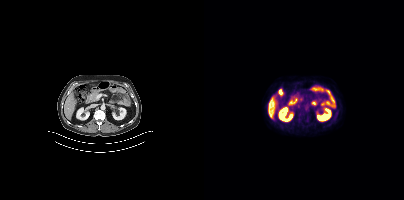
{"modality":"PSMA PET/CT","view":"axial","tracer":"18F","image_size":[404,200],"boxes_on":"pet_panel","coord_format":"x0,y0,x1,y1","psma_avid_lesions":false}